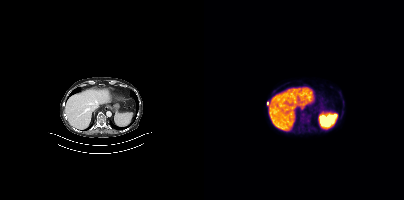
Coordinates are pixels of the whole 404×200 image, on the PET (right) panel. PSMA-avid tumor lesion bounding box (x1, y1, x2, y2): x1=300 y1=114 x2=308 y2=122. Small PSMA-avid focus (2 to 4 PET voxels across) near (center x, center y): (268, 103).